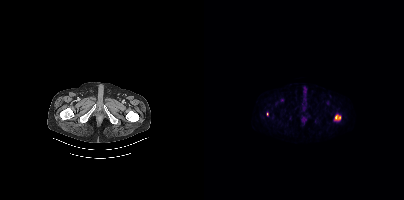
Coordinates are pixels of the whole 404×200 image, on the PET (right) panel. (showing 2 of 3 foci) PSMA-avid tumor lesion bounding box (x1, y1, x2, y2): x1=335 y1=114 x2=340 y2=120. Small PSMA-avid focus (2 to 4 PET voxels across) near (center x, center y): (282, 100).